Technique: Paired axial CT (left) and PSMA PET (right), 68Ga tracer. PET matrix 200×200, 4.1 mm in-plane voxel size.
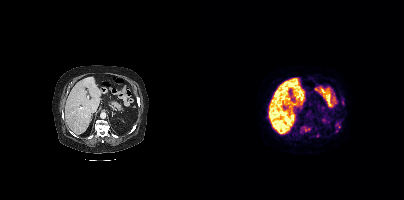
Findings: Coordinates are pixels of the whole 404×200 image, on the PET (right) panel. (showing 2 of 4 foci) Small PSMA-avid foci (2 to 4 PET voxels across) near (center x, center y): (317, 135) / (305, 129).